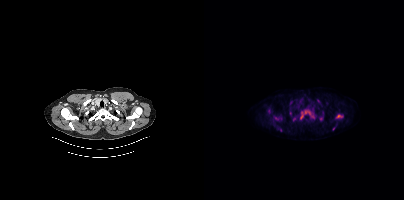
Coordinates are pixels of the whole 404×200 image, on the PET (right) panel. (showing 7 of 9 foci) PSMA-avid tumor lesion bounding boxes (x1, y1, x2, y2): x1=300 y1=110 x2=314 y2=119; x1=336 y1=114 x2=342 y2=118; x1=289 y1=111 x2=291 y2=115. Small PSMA-avid foci (2 to 4 PET voxels across) near (center x, center y): (321, 118); (293, 118); (280, 129); (333, 128). Two-panel axial: CT | PSMA PET, 18F tracer. PET matrix 200×200, 4.1 mm in-plane voxel size.